Technique: Two-panel axial: CT | PSMA PET, 18F-PSMA tracer. acquired on GE Discovery 690. PET matrix 256×256, 2.7 mm in-plane voxel size.
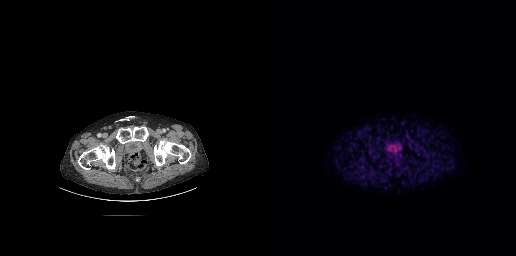
Findings: Coordinates are pixels of the whole 516×256 image, on the PET (right) panel. Small PSMA-avid focus (2 to 4 PET voxels across) near (center x, center y): (391, 127).